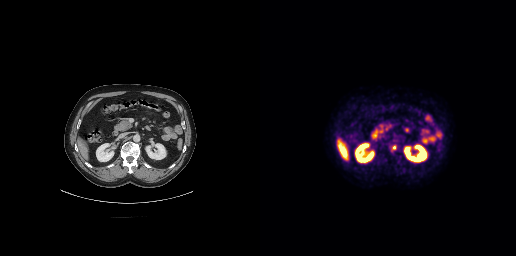
Coordinates are pixels of the whole 516×256 image, on the PET (right) panel. PSMA-avid tumor lesion bounding box (x1, y1, x2, y2): x1=392 y1=145 x2=396 y2=149.